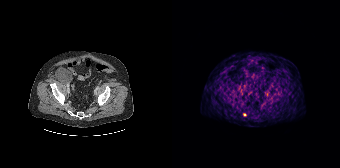
Coordinates are pixels of the whole 340×168 image, on the PET (right) panel. Small PSMA-avid focus (2 to 4 PET voxels across) near (center x, center y): (244, 114).